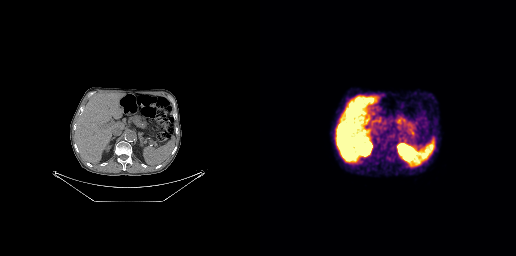
This slice has no annotated PSMA-avid lesion.